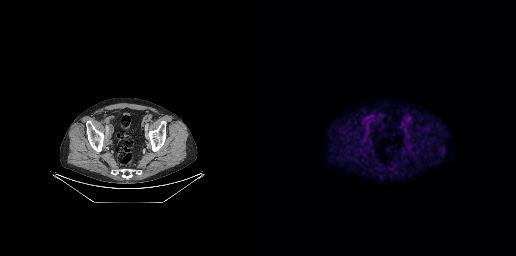
{"image_size":[516,256],"boxes_on":"pet_panel","coord_format":"x0,y0,x1,y1","psma_avid_lesions":false,"modality":"PSMA PET/CT","view":"axial","tracer":"[18F]PSMA-1007"}